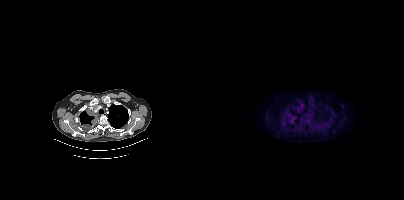
Left: CT. Right: PSMA PET, same axial level, [18F]PSMA-1007 tracer. Coordinates are pixels of the whole 404×200 image, on the PET (right) panel. Small PSMA-avid focus (2 to 4 PET voxels across) near (center x, center y): (294, 117).